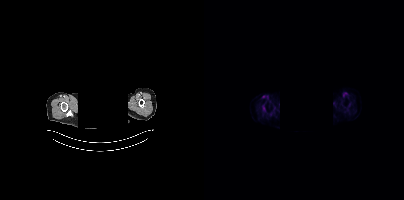
No tumor lesions annotated on this slice. Head region blanked for anonymization (face removed). Paired axial CT (left) and PSMA PET (right), 18F tracer.